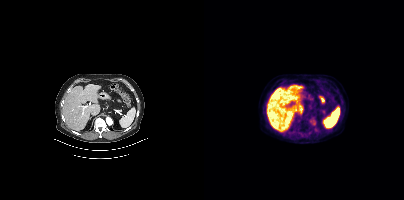
This slice has no annotated PSMA-avid lesion.